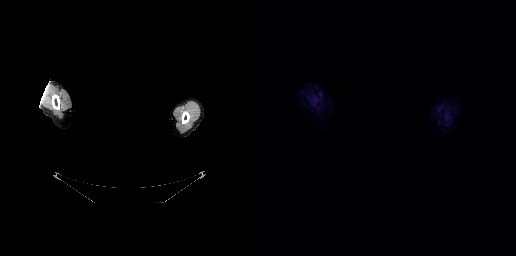
Findings: No tumor lesions annotated on this slice.
Technique: Left: CT. Right: PSMA PET, same axial level, [18F]PSMA-1007 tracer. PET matrix 256×256, 2.7 mm in-plane voxel size.
Note: Privacy masking over the head, with the pixels inside a rectangle set to black.